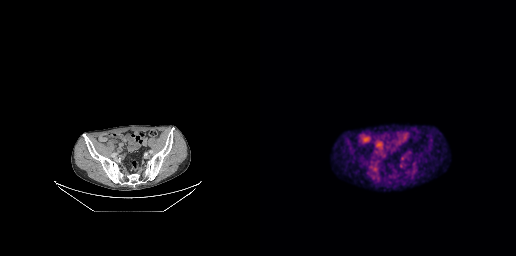
This slice has no annotated PSMA-avid lesion.
modality: PSMA PET/CT | tracer: [18F]PSMA-1007 | view: axial